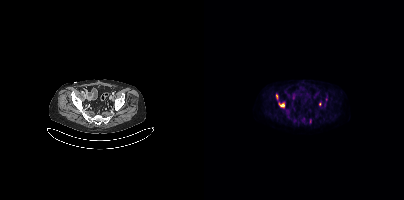
Technique: Left: CT. Right: PSMA PET, same axial level, [18F]PSMA-1007 tracer.
Findings: Coordinates are pixels of the whole 404×200 image, on the PET (right) panel. (showing 3 of 4 foci) PSMA-avid tumor lesion bounding box (x1, y1, x2, y2): x1=279 y1=103 x2=284 y2=107. Small PSMA-avid foci (2 to 4 PET voxels across) near (center x, center y): (276, 96); (319, 104).